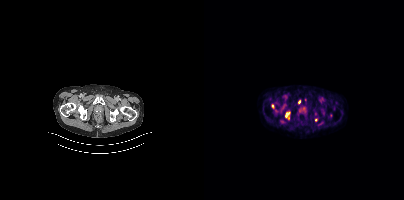
Findings: Coordinates are pixels of the whole 404×200 image, on the PET (right) panel. (showing 4 of 5 foci) PSMA-avid tumor lesion bounding box (x0,y0,x1,y1): [285,112,289,117]. Small PSMA-avid foci (2 to 4 PET voxels across) near (center x, center y): (272, 106), (299, 102), (315, 119).
Technique: Left: CT. Right: PSMA PET, same axial level, 18F tracer. acquired on Siemens Biograph mCT Flow 20. slice position z = -879 mm. PET matrix 200×200, 4.1 mm in-plane voxel size.